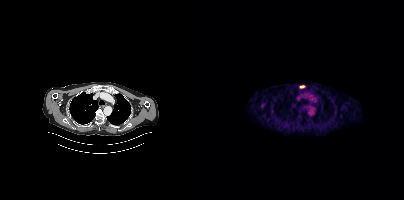
modality: PSMA PET/CT | tracer: 18F-PSMA | view: axial
Coordinates are pixels of the whole 404×200 image, on the PET (right) panel. PSMA-avid tumor lesion bounding box (x0, y0)-(x1, y1): (300, 86)-(304, 87).